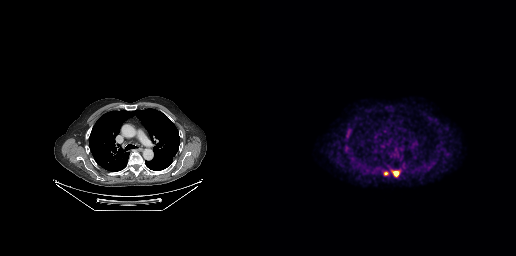
Coordinates are pixels of the whole 516×256 image, on the PET (right) panel. PSMA-avid tumor lesion bounding box (x0, y0)-(x1, y1): (393, 171)-(398, 176). Small PSMA-avid focus (2 to 4 PET voxels across) near (center x, center y): (386, 173).